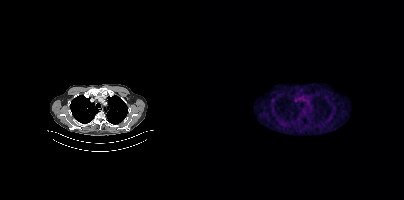
Two-panel axial: CT | PSMA PET, 18F tracer. Slice position z = -822 mm. This slice has no annotated PSMA-avid lesion.